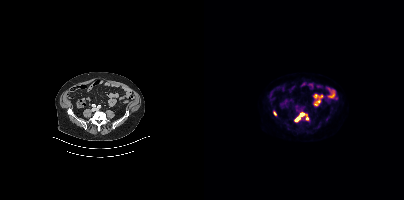
Coordinates are pixels of the whole 404×200 image, on the PET (right) panel. PSMA-avid tumor lesion bounding box (x0, y0)-(x1, y1): (294, 112)-(305, 121). Small PSMA-avid foci (2 to 4 PET voxels across) near (center x, center y): (307, 118); (274, 113). Left: CT. Right: PSMA PET, same axial level, 18F-PSMA tracer.